Two-panel axial: CT | PSMA PET, [68Ga]Ga-PSMA-11 tracer. PET matrix 200×200, 4.1 mm in-plane voxel size.
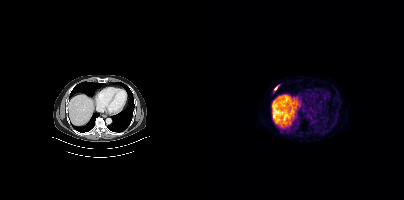
Coordinates are pixels of the whole 404×200 image, on the PET (right) panel. Small PSMA-avid focus (2 to 4 PET voxels across) near (center x, center y): (275, 88).